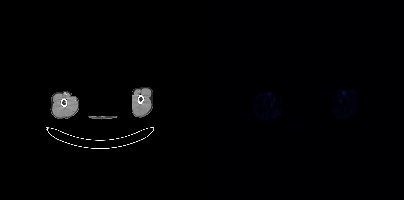
No tumor lesions annotated on this slice. Left: CT. Right: PSMA PET, same axial level, 68Ga-PSMA tracer. Slice position z = -1064 mm. PET matrix 200×200, 4.1 mm in-plane voxel size. Head region blanked for anonymization (face removed).